Technique: Left: CT. Right: PSMA PET, same axial level, [18F]PSMA-1007 tracer. acquired on Siemens Biograph mCT Flow 20. PET matrix 200×200, 4.1 mm in-plane voxel size.
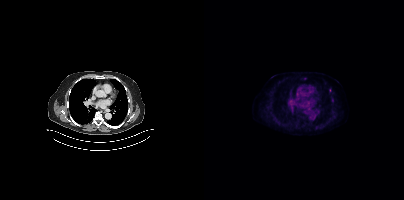
Findings: Coordinates are pixels of the whole 404×200 image, on the PET (right) panel. Small PSMA-avid foci (2 to 4 PET voxels across) near (center x, center y): (329, 90), (304, 78).